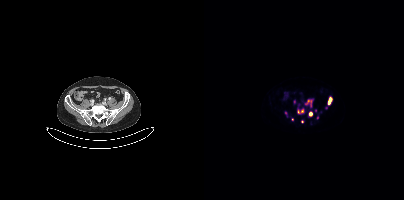
Coordinates are pixels of the whole 404×200 image, on the PET (right) panel. (showing 10 of 11 foci) PSMA-avid tumor lesion bounding boxes (x0, y0)-(x1, y1): (305, 99)-(311, 106); (328, 98)-(331, 103). Small PSMA-avid foci (2 to 4 PET voxels across) near (center x, center y): (310, 113); (302, 111); (315, 110); (298, 111); (285, 113); (302, 121); (325, 107); (292, 119).